Technique: Left: CT. Right: PSMA PET, same axial level, 68Ga-PSMA tracer. PET matrix 256×256, 2.7 mm in-plane voxel size.
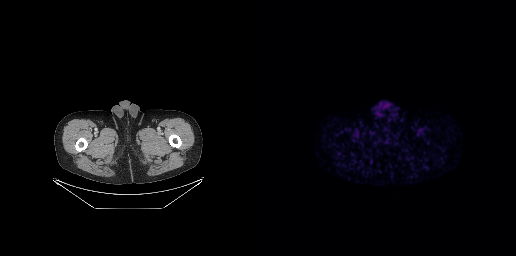
Findings: No PSMA-avid tumor lesions on this slice.